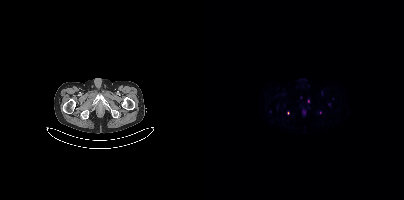
Paired axial CT (left) and PSMA PET (right), 68Ga-PSMA tracer. Slice position z = -1545 mm. Coordinates are pixels of the whole 404×200 image, on the PET (right) panel. (showing 2 of 4 foci) Small PSMA-avid foci (2 to 4 PET voxels across) near (center x, center y): (308, 101) | (320, 112).